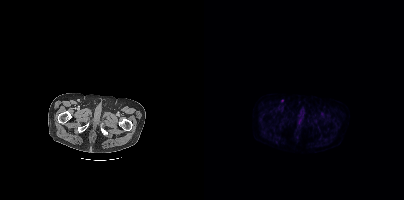
Two-panel axial: CT | PSMA PET, [18F]PSMA-1007 tracer. PET matrix 200×200, 4.1 mm in-plane voxel size. Negative for PSMA-avid disease on this slice.